Technique: Two-panel axial: CT | PSMA PET, [18F]PSMA-1007 tracer. acquired on Siemens Biograph mCT Flow 20. slice position z = -1669 mm. PET matrix 200×200, 4.1 mm in-plane voxel size.
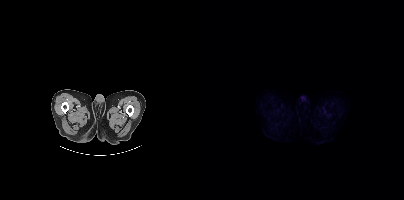
Findings: Negative for PSMA-avid disease on this slice.